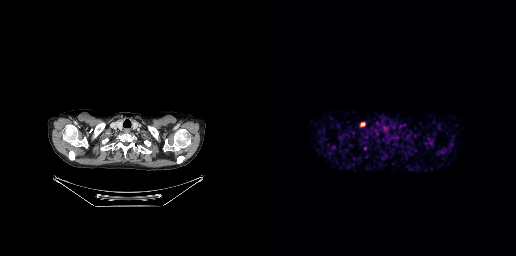
modality: PSMA PET/CT | tracer: [68Ga]Ga-PSMA-11 | view: axial
Coordinates are pixels of the whole 516×256 image, on the PET (right) panel. Small PSMA-avid focus (2 to 4 PET voxels across) near (center x, center y): (362, 124).